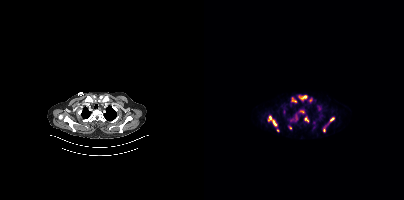
Coordinates are pixels of the whole 404×200 image, on the PET (right) panel. PSMA-avid tumor lesion bounding boxes (x0,y0,x1,y1): [268,116,277,126] [291,115,298,122] [298,95,306,100] [291,97,296,102] [304,117,308,122] [317,105,321,108] [330,117,334,121] [300,110,304,112]. Small PSMA-avid foci (2 to 4 PET voxels across) near (center x, center y): (310, 99) (290, 127) (324, 130) (277, 130).